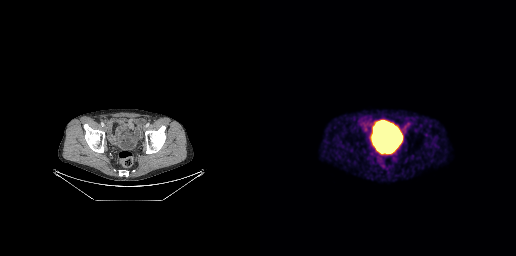
{"modality":"PSMA PET/CT","view":"axial","tracer":"68Ga","image_size":[516,256],"boxes_on":"pet_panel","coord_format":"x0,y0,x1,y1","psma_avid_lesions":false}